Left: CT. Right: PSMA PET, same axial level, [18F]PSMA-1007 tracer. Acquired on Siemens Biograph mCT Flow 20. Slice 108 of 367.
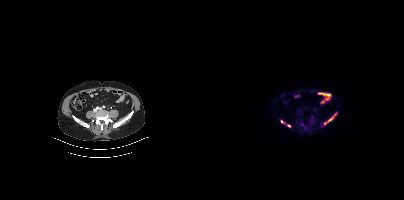
Coordinates are pixels of the whole 404×200 image, on the PET (right) panel. PSMA-avid tumor lesion bounding box (x0, y0)-(x1, y1): (328, 113)-(336, 121). Small PSMA-avid foci (2 to 4 PET voxels across) near (center x, center y): (325, 123) / (281, 121) / (289, 125).